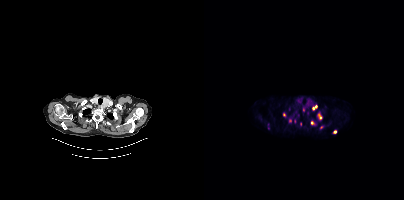
Left: CT. Right: PSMA PET, same axial level, 68Ga tracer. Slice 329 of 409. PET matrix 200×200, 4.1 mm in-plane voxel size.
Coordinates are pixels of the whole 404×200 image, on the PET (right) panel. PSMA-avid tumor lesion bounding boxes (partial; 3 more foci not listed):
| # | x0 | y0 | x1 | y1 |
|---|---|---|---|---|
| 1 | 317 | 112 | 321 | 118 |
| 2 | 294 | 118 | 296 | 123 |
| 3 | 312 | 105 | 316 | 109 |
| 4 | 289 | 119 | 292 | 123 |
| 5 | 300 | 122 | 301 | 126 |
Small PSMA-avid foci (2 to 4 PET voxels across) near (center x, center y): (321, 127); (312, 123); (335, 132); (284, 114).